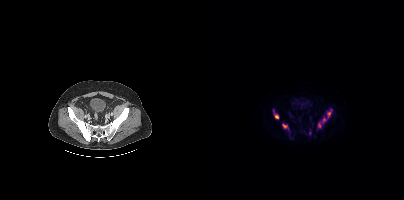
Coordinates are pixels of the whole 404×200 image, on the PET (right) panel. PSMA-avid tumor lesion bounding boxes (x1, y1, x2, y2): x1=327 y1=109 x2=332 y2=117; x1=273 y1=110 x2=278 y2=118; x1=282 y1=124 x2=287 y2=128; x1=318 y1=122 x2=321 y2=127; x1=322 y1=117 x2=326 y2=122.